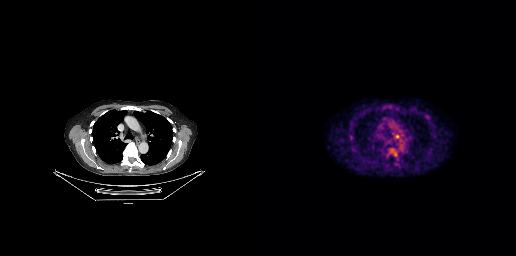
modality: PSMA PET/CT | tracer: 18F | view: axial | PET matrix: 256×256
Coordinates are pixels of the whole 516×256 image, on the PET (right) panel. Small PSMA-avid focus (2 to 4 PET voxels across) near (center x, center y): (397, 136).